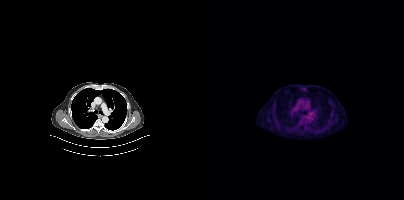
Paired axial CT (left) and PSMA PET (right), 18F tracer. Acquired on Siemens Biograph mCT Flow 20. No PSMA-avid tumor lesions on this slice.